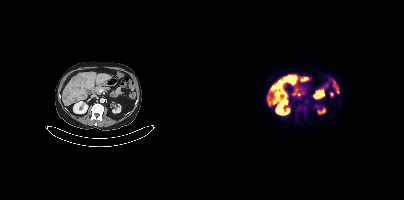
Findings: Coordinates are pixels of the whole 404×200 image, on the PET (right) panel. PSMA-avid tumor lesion bounding boxes (x0,y0,x1,y1): [276,81,282,88]; [290,79,295,85]. Small PSMA-avid focus (2 to 4 PET voxels across) near (center x, center y): (285, 78).
Technique: Paired axial CT (left) and PSMA PET (right), 18F tracer. acquired on Siemens Biograph mCT Flow 20. PET matrix 200×200, 4.1 mm in-plane voxel size.